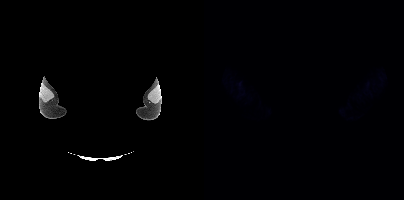
Findings: This slice has no annotated PSMA-avid lesion.
Technique: Paired axial CT (left) and PSMA PET (right), 18F tracer. PET matrix 200×200, 4.1 mm in-plane voxel size.
Note: Head region blanked for anonymization (face removed).